modality: PSMA PET/CT | tracer: 18F | view: axial | PET matrix: 200×200
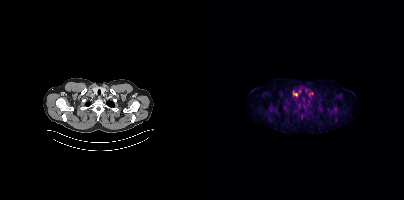
Coordinates are pixels of the whole 404×200 image, on the PET (right) panel. PSMA-avid tumor lesion bounding box (x0,y0,x1,y1): [293,93,297,95]. Small PSMA-avid focus (2 to 4 PET voxels across) near (center x, center y): (310, 93).